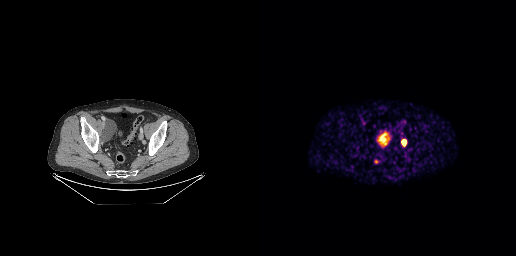
Coordinates are pixels of the whole 516×256 image, on the PET (right) panel. PSMA-avid tumor lesion bounding boxes (x0, y0)-(x1, y1): (402, 140)-(406, 145) | (374, 160)-(378, 163).